- any black rectangle over the head is a privacy mask, not anatomy
- Paired axial CT (left) and PSMA PET (right), [68Ga]Ga-PSMA-11 tracer
- slice 254 of 263
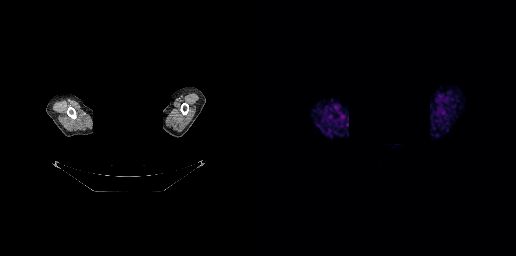
Findings: No tumor lesions annotated on this slice.